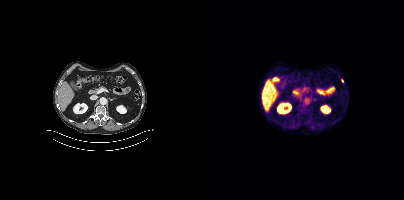
modality: PSMA PET/CT | tracer: 18F | view: axial | PET matrix: 200×200
Coordinates are pixels of the whole 404×200 image, on the PET (right) panel. Small PSMA-avid focus (2 to 4 PET voxels across) near (center x, center y): (342, 80).